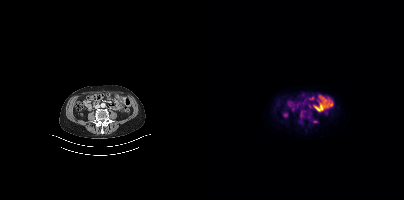
Coordinates are pixels of the whole 404×200 image, on the PET (right) panel. (showing 1 of 2 foci) Small PSMA-avid focus (2 to 4 PET voxels across) near (center x, center y): (315, 121). Two-panel axial: CT | PSMA PET, 18F tracer. Acquired on Siemens Biograph mCT Flow 20. PET matrix 200×200, 4.1 mm in-plane voxel size.